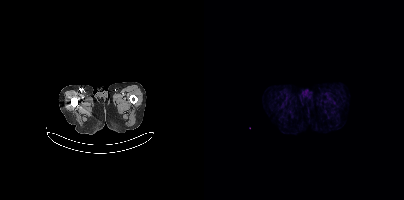
No PSMA-avid tumor lesions on this slice.